modality: PSMA PET/CT | tracer: 18F-PSMA | view: axial
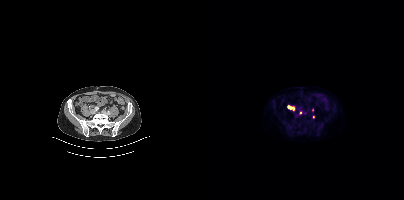
Coordinates are pixels of the whole 404×200 image, on the PET (right) panel. PSMA-avid tumor lesion bounding box (x1, y1, x2, y2): x1=287 y1=105 x2=294 y2=110. Small PSMA-avid foci (2 to 4 PET voxels across) near (center x, center y): (313, 117) | (312, 109) | (300, 112).